- Left: CT. Right: PSMA PET, same axial level, 18F-PSMA tracer
- slice position z = -1156 mm
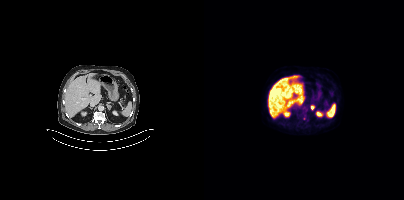
Findings: Coordinates are pixels of the whole 404×200 image, on the PET (right) panel. PSMA-avid tumor lesion bounding box (x0, y0)-(x1, y1): (310, 105)-(314, 109). Small PSMA-avid focus (2 to 4 PET voxels across) near (center x, center y): (304, 118).